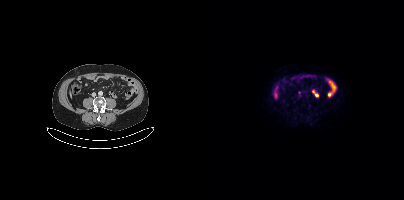
{"image_size":[404,200],"boxes_on":"pet_panel","coord_format":"x0,y0,x1,y1","lesion_bboxes":[[298,91,300,95]],"modality":"PSMA PET/CT","view":"axial","tracer":"[18F]PSMA-1007"}